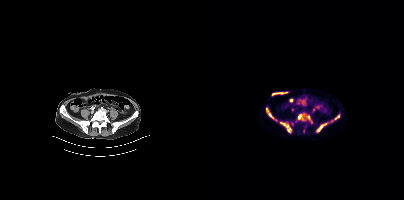
Coordinates are pixels of the whole 404×200 image, on the PET (right) panel. PSMA-avid tumor lesion bounding boxes (partial; 1 more focus not listed):
| # | x0 | y0 | x1 | y1 |
|---|---|---|---|---|
| 1 | 280 | 122 | 291 | 133 |
| 2 | 298 | 113 | 312 | 122 |
| 3 | 316 | 122 | 327 | 132 |
| 4 | 266 | 107 | 276 | 120 |
| 5 | 331 | 115 | 339 | 121 |
Paired axial CT (left) and PSMA PET (right), [18F]PSMA-1007 tracer. Acquired on Siemens Biograph mCT Flow 20.